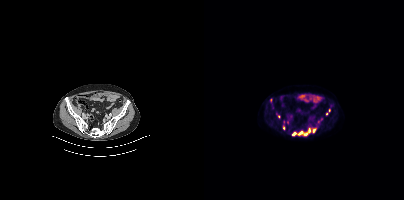
Two-panel axial: CT | PSMA PET, 18F-PSMA tracer. Slice 111 of 413. PET matrix 200×200, 4.1 mm in-plane voxel size.
Coordinates are pixels of the whole 404×200 image, on the PET (right) panel. PSMA-avid tumor lesion bounding boxes (partial; 2 more foci not listed):
| # | x0 | y0 | x1 | y1 |
|---|---|---|---|---|
| 1 | 292 | 128 | 310 | 136 |
| 2 | 313 | 128 | 315 | 132 |
Small PSMA-avid foci (2 to 4 PET voxels across) near (center x, center y): (279, 116); (329, 110); (283, 128); (326, 113); (318, 121).